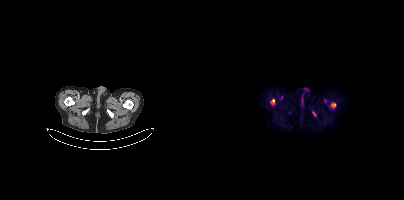
Coordinates are pixels of the whole 404×200 image, on the PET (right) panel. PSMA-avid tumor lesion bounding boxes:
| # | x0 | y0 | x1 | y1 |
|---|---|---|---|---|
| 1 | 270 | 99 | 274 | 104 |
Small PSMA-avid foci (2 to 4 PET voxels across) near (center x, center y): (333, 104); (313, 113).
Paired axial CT (left) and PSMA PET (right), [18F]PSMA-1007 tracer. Acquired on Siemens Biograph mCT Flow 20. PET matrix 200×200, 4.1 mm in-plane voxel size.